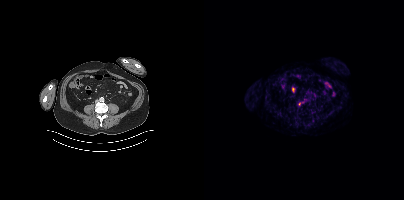
- Two-panel axial: CT | PSMA PET, [68Ga]Ga-PSMA-11 tracer
- slice 162 of 429
Findings: Coordinates are pixels of the whole 404×200 image, on the PET (right) panel. Small PSMA-avid focus (2 to 4 PET voxels across) near (center x, center y): (299, 103).